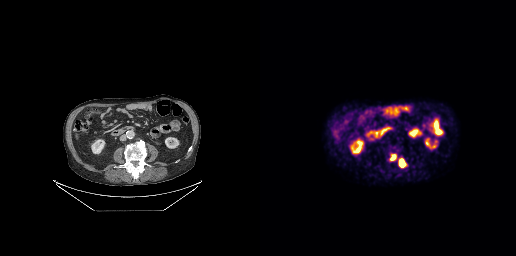
Paired axial CT (left) and PSMA PET (right), [18F]PSMA-1007 tracer. Slice 145 of 299. Coordinates are pixels of the whole 516×256 image, on the PET (right) panel. PSMA-avid tumor lesion bounding boxes (x0, y0)-(x1, y1): (399, 159)-(405, 166); (390, 154)-(396, 160).